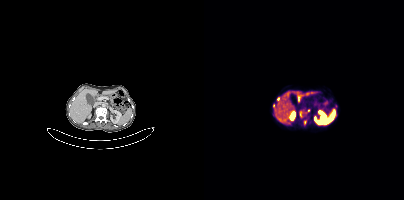
Findings: Coordinates are pixels of the whole 404×200 image, on the PET (right) panel. PSMA-avid tumor lesion bounding box (x0, y0)-(x1, y1): (300, 111)-(302, 117). Small PSMA-avid foci (2 to 4 PET voxels across) near (center x, center y): (305, 122) | (278, 98) | (273, 105) | (308, 110).
- Paired axial CT (left) and PSMA PET (right), 68Ga-PSMA tracer
- acquired on Siemens Biograph mCT Flow 20
- slice position z = -859 mm